Two-panel axial: CT | PSMA PET, [18F]PSMA-1007 tracer. PET matrix 200×200, 4.1 mm in-plane voxel size.
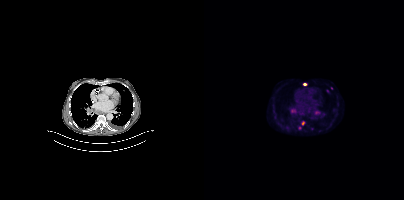
Coordinates are pixels of the whole 404×200 image, on the PET (right) panel. (showing 8 of 9 foci) PSMA-avid tumor lesion bounding boxes (x1, y1, x2, y2): x1=314 y1=110 x2=320 y2=114; x1=291 y1=109 x2=295 y2=112. Small PSMA-avid foci (2 to 4 PET voxels across) near (center x, center y): (304, 84); (303, 123); (312, 128); (327, 91); (299, 127); (319, 130).